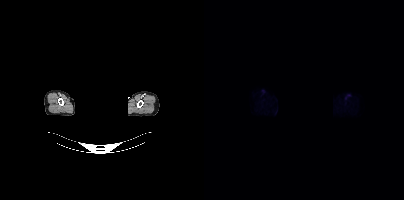
Facial anatomy redacted by setting a rectangular region of the head to black. Paired axial CT (left) and PSMA PET (right), 18F tracer. Acquired on Siemens Biograph mCT Flow 20. Slice 385 of 421. PET matrix 200×200, 4.1 mm in-plane voxel size. No tumor lesions annotated on this slice.